modality: PSMA PET/CT | tracer: [18F]PSMA-1007 | view: axial | PET matrix: 200×200
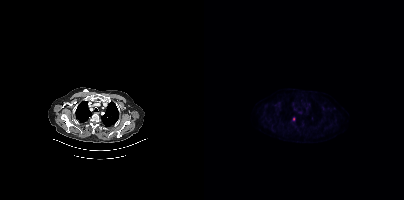
Coordinates are pixels of the whole 404×200 image, on the PET (right) panel. PSMA-avid tumor lesion bounding box (x0, y0)-(x1, y1): (292, 117)-(295, 121).